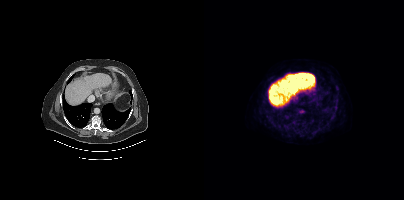
Paired axial CT (left) and PSMA PET (right), 18F tracer. Acquired on Siemens Biograph mCT Flow 20. PET matrix 200×200, 4.1 mm in-plane voxel size. Coordinates are pixels of the whole 404×200 image, on the PET (right) panel. Small PSMA-avid focus (2 to 4 PET voxels across) near (center x, center y): (336, 107).